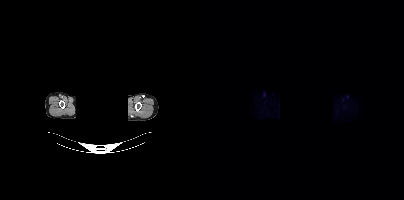
An anonymization step blacked out a rectangle over the head in this scan. Paired axial CT (left) and PSMA PET (right), 18F tracer. Acquired on Siemens Biograph mCT Flow 20. PET matrix 200×200, 4.1 mm in-plane voxel size. No PSMA-avid tumor lesions on this slice.